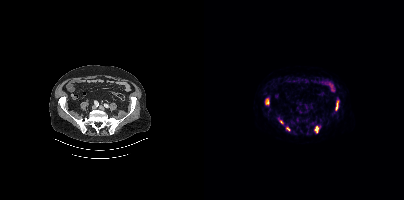
- Two-panel axial: CT | PSMA PET, 18F tracer
- slice 140 of 454
- PET matrix 200×200, 4.1 mm in-plane voxel size
Findings: Coordinates are pixels of the whole 404×200 image, on the PET (right) panel. PSMA-avid tumor lesion bounding boxes (x0,y0,x1,y1): [314,126,319,133] [335,100,338,110] [265,99,269,104]. Small PSMA-avid foci (2 to 4 PET voxels across) near (center x, center y): (287, 128) (281, 121).